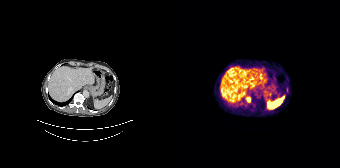
Left: CT. Right: PSMA PET, same axial level, 68Ga-PSMA tracer. PET matrix 168×168, 4.1 mm in-plane voxel size.
Coordinates are pixels of the whole 340×168 image, on the PET (right) panel. PSMA-avid tumor lesion bounding boxes:
| # | x0 | y0 | x1 | y1 |
|---|---|---|---|---|
| 1 | 248 | 97 | 250 | 101 |